Technique: Two-panel axial: CT | PSMA PET, [18F]PSMA-1007 tracer.
Note: Any black rectangle over the head is a privacy mask, not anatomy.
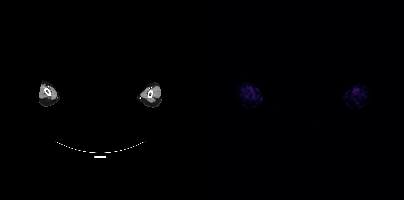
Findings: No PSMA-avid tumor lesions on this slice.